Technique: Left: CT. Right: PSMA PET, same axial level, 18F tracer. PET matrix 200×200, 4.1 mm in-plane voxel size.
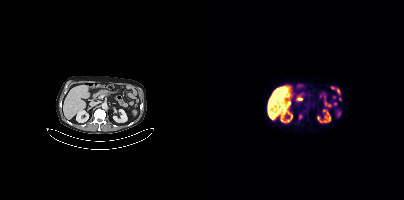
Findings: Coordinates are pixels of the whole 404×200 image, on the PET (right) panel. PSMA-avid tumor lesion bounding box (x0, y0)-(x1, y1): (299, 115)-(302, 119).